Technique: Paired axial CT (left) and PSMA PET (right), 18F-PSMA tracer. acquired on Siemens Biograph mCT Flow 20.
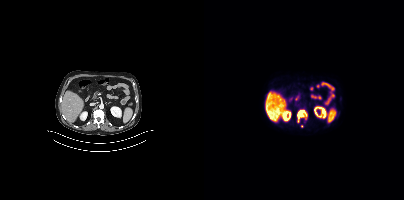
Findings: Coordinates are pixels of the whole 404×200 image, on the PET (right) panel. PSMA-avid tumor lesion bounding box (x1, y1, x2, y2): x1=297 y1=109 x2=307 y2=122. Small PSMA-avid focus (2 to 4 PET voxels across) near (center x, center y): (301, 126).